Two-panel axial: CT | PSMA PET, 18F-PSMA tracer. Slice position z = -354 mm.
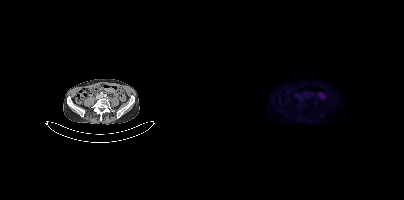
Negative for PSMA-avid disease on this slice.